modality: PSMA PET/CT | tracer: [18F]PSMA-1007 | view: axial | PET matrix: 200×200 | de-identification: facial region redacted
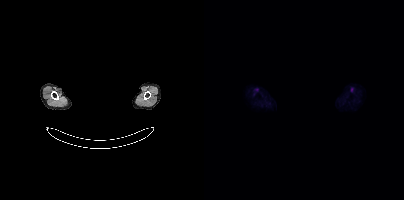
No PSMA-avid tumor lesions on this slice.